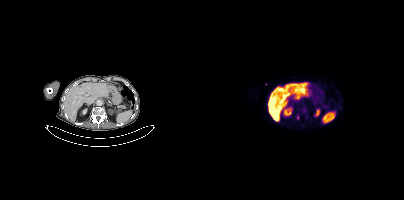
Coordinates are pixels of the whole 404×200 image, on the PET (right) panel. PSMA-avid tumor lesion bounding boxes (partial; 1 more focus not listed):
| # | x0 | y0 | x1 | y1 |
|---|---|---|---|---|
| 1 | 297 | 115 | 299 | 119 |
Paired axial CT (left) and PSMA PET (right), 18F-PSMA tracer. Slice 224 of 409. PET matrix 200×200, 4.1 mm in-plane voxel size.